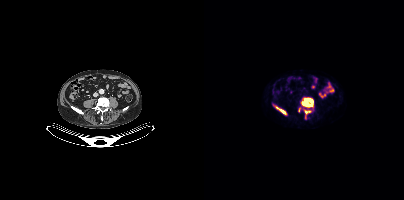
{"modality":"PSMA PET/CT","view":"axial","tracer":"18F-PSMA","image_size":[404,200],"boxes_on":"pet_panel","coord_format":"x0,y0,x1,y1","partial":true,"lesion_bboxes":[[301,98,313,106],[275,106,285,113],[304,110,311,114]]}